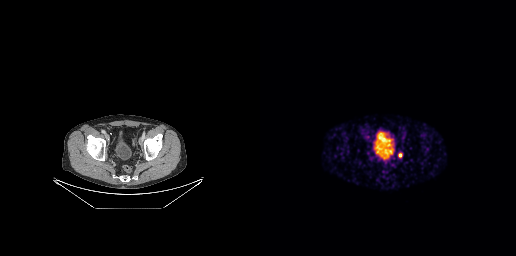
Coordinates are pixels of the whole 516×256 image, on the PET (right) panel. PSMA-avid tumor lesion bounding box (x0, y0)-(x1, y1): (398, 153)-(401, 157).